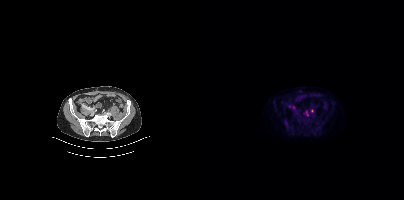
Technique: Two-panel axial: CT | PSMA PET, 18F-PSMA tracer. acquired on Siemens Biograph mCT Flow 20.
Findings: Coordinates are pixels of the whole 404×200 image, on the PET (right) panel. Small PSMA-avid foci (2 to 4 PET voxels across) near (center x, center y): (311, 110); (307, 114).